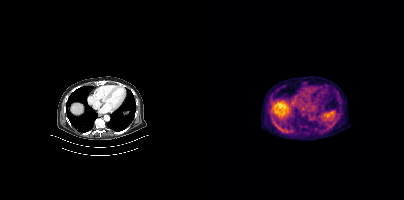
No tumor lesions annotated on this slice.